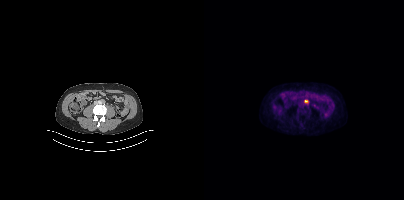
- Left: CT. Right: PSMA PET, same axial level, 18F-PSMA tracer
- acquired on Siemens Biograph mCT Flow 20
- PET matrix 200×200, 4.1 mm in-plane voxel size
Findings: Coordinates are pixels of the whole 404×200 image, on the PET (right) panel. PSMA-avid tumor lesion bounding box (x0,y0,x1,y1): [304,100,308,102].